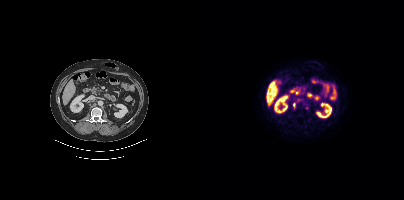
Coordinates are pixels of the whole 404×200 image, on the PET (right) panel. (showing 2 of 3 foci) PSMA-avid tumor lesion bounding box (x0,y0,x1,y1): [293,103,295,107]. Small PSMA-avid focus (2 to 4 PET voxels across) near (center x, center y): (307, 107).
modality: PSMA PET/CT | tracer: 18F-PSMA | view: axial | PET matrix: 200×200